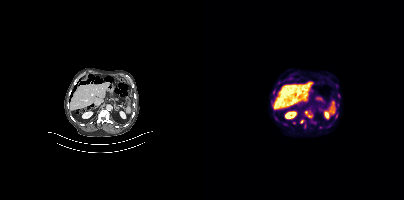
Technique: Left: CT. Right: PSMA PET, same axial level, 18F tracer. acquired on Siemens Biograph mCT Flow 20. PET matrix 200×200, 4.1 mm in-plane voxel size.
Findings: Coordinates are pixels of the whole 404×200 image, on the PET (right) panel. (showing 11 of 15 foci) PSMA-avid tumor lesion bounding boxes (x1, y1, x2, y2): x1=304 y1=111 x2=313 y2=118 | x1=270 y1=97 x2=273 y2=104 | x1=335 y1=93 x2=340 y2=98 | x1=300 y1=119 x2=304 y2=123 | x1=281 y1=122 x2=286 y2=126 | x1=275 y1=117 x2=279 y2=122 | x1=324 y1=125 x2=329 y2=128. Small PSMA-avid foci (2 to 4 PET voxels across) near (center x, center y): (336, 116) | (273, 92) | (336, 85) | (284, 118).